modality: PSMA PET/CT | tracer: [18F]PSMA-1007 | view: axial
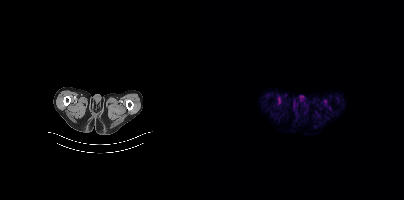
No PSMA-avid tumor lesions on this slice.